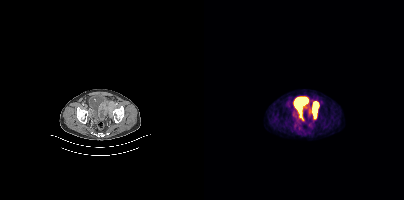
Coordinates are pixels of the whole 404×200 image, on the PET (right) panel. PSMA-avid tumor lesion bounding box (x1, y1, x2, y2): x1=313 y1=102 x2=318 y2=117.